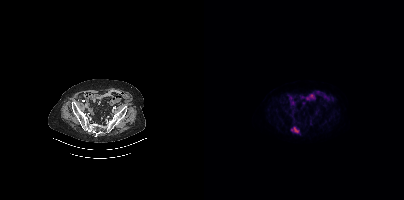
Paired axial CT (left) and PSMA PET (right), [18F]PSMA-1007 tracer. Acquired on Siemens Biograph mCT Flow 20. Slice 92 of 377. PET matrix 200×200, 4.1 mm in-plane voxel size.
Coordinates are pixels of the whole 404×200 image, on the PET (right) panel. PSMA-avid tumor lesion bounding boxes:
| # | x0 | y0 | x1 | y1 |
|---|---|---|---|---|
| 1 | 291 | 127 | 299 | 133 |